Paired axial CT (left) and PSMA PET (right), [18F]PSMA-1007 tracer. Slice position z = -783 mm. PET matrix 200×200, 4.1 mm in-plane voxel size.
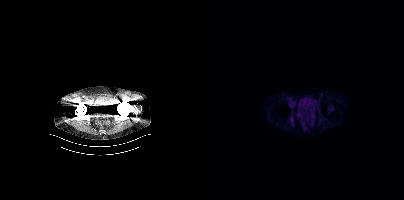
No PSMA-avid tumor lesions on this slice.